Left: CT. Right: PSMA PET, same axial level, [18F]PSMA-1007 tracer. Slice 340 of 403. An anonymization step blacked out a rectangle in this scan.
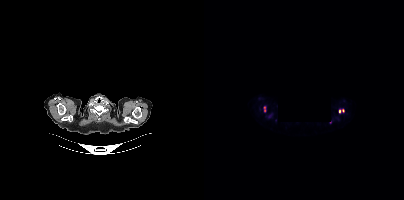
Coordinates are pixels of the whole 404×200 image, on the PET (right) panel. PSMA-avid tumor lesion bounding box (x0, y0)-(x1, y1): (264, 107)-(265, 111). Small PSMA-avid foci (2 to 4 PET voxels across) near (center x, center y): (343, 110); (339, 111).